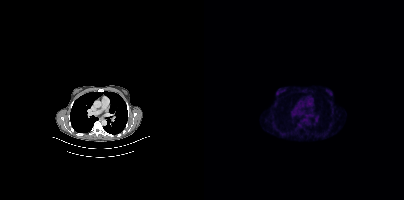
Technique: Two-panel axial: CT | PSMA PET, 18F-PSMA tracer. slice 304 of 435.
Findings: Negative for PSMA-avid disease on this slice.